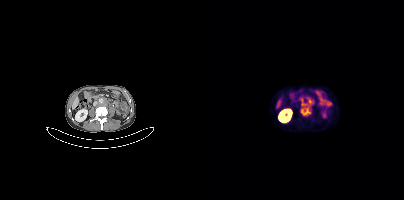
Coordinates are pixels of the whole 404×200 image, on the PET (right) panel. PSMA-avid tumor lesion bounding box (x0,y0,x1,y1): [300,98,312,116].
modality: PSMA PET/CT | tracer: [68Ga]Ga-PSMA-11 | view: axial